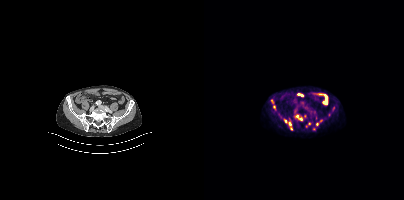
Coordinates are pixels of the whole 404×200 image, on the PET (right) panel. (showing 8 of 11 foci) PSMA-avid tumor lesion bounding box (x1, y1, x2, y2): x1=297 y1=115 x2=302 y2=120. Small PSMA-avid foci (2 to 4 PET voxels across) near (center x, center y): (291, 128) / (290, 123) / (274, 107) / (285, 121) / (327, 102) / (317, 124) / (333, 107).